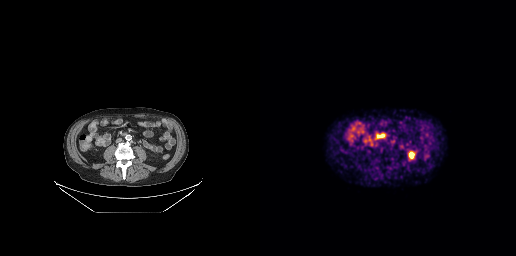
No PSMA-avid tumor lesions on this slice.
modality: PSMA PET/CT | tracer: 68Ga-PSMA | view: axial | PET matrix: 256×256